Technique: Paired axial CT (left) and PSMA PET (right), [18F]PSMA-1007 tracer. slice 299 of 383. PET matrix 200×200, 4.1 mm in-plane voxel size.
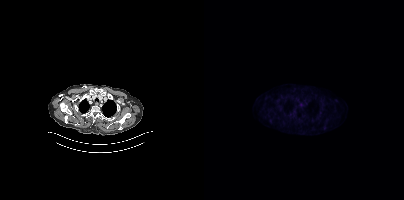
Findings: No PSMA-avid tumor lesions on this slice.